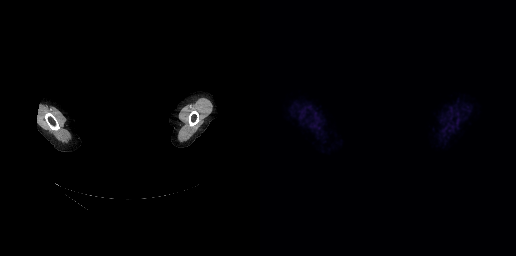
{"image_size":[516,256],"boxes_on":"pet_panel","coord_format":"x0,y0,x1,y1","psma_avid_lesions":false,"de-identification":"head region blacked out before release","modality":"PSMA PET/CT","view":"axial","tracer":"18F"}